modality: PSMA PET/CT | tracer: 18F | view: axial | PET matrix: 200×200
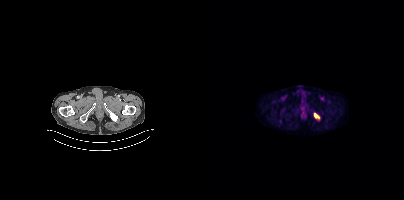
Coordinates are pixels of the whole 404×200 image, on the PET (right) panel. PSMA-avid tumor lesion bounding box (x0,y0,x1,y1): [314,113,319,118].